Paired axial CT (left) and PSMA PET (right), 18F-PSMA tracer. Acquired on GE Discovery 690.
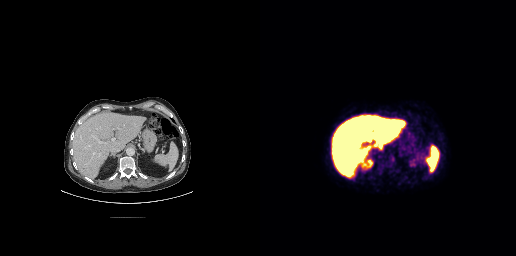
This slice has no annotated PSMA-avid lesion.